De-identified by setting a box covering the face to black before release. Paired axial CT (left) and PSMA PET (right), 18F-PSMA tracer. Slice position z = -1116 mm. PET matrix 200×200, 4.1 mm in-plane voxel size.
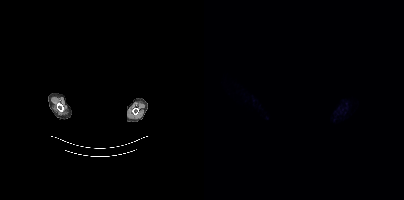
No PSMA-avid tumor lesions on this slice.